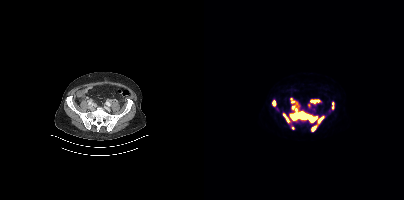
Coordinates are pixels of the whole 404×200 image, on the PET (right) panel. PSMA-avid tumor lesion bounding boxes (x0, y0)-(x1, y1): (289, 98)-(324, 131); (310, 99)-(320, 103); (283, 113)-(289, 122); (272, 100)-(275, 106); (332, 102)-(334, 109). Small PSMA-avid foci (2 to 4 PET voxels across) near (center x, center y): (293, 128); (308, 105).